Technique: Two-panel axial: CT | PSMA PET, 68Ga-PSMA tracer.
Note: Any black rectangle over the head is a privacy mask, not anatomy.
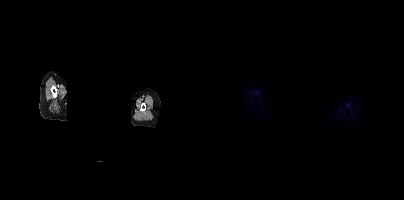
Findings: Negative for PSMA-avid disease on this slice.